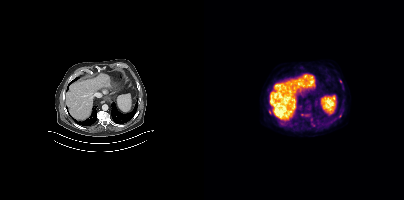
Left: CT. Right: PSMA PET, same axial level, 18F-PSMA tracer. Slice 240 of 411. PET matrix 200×200, 4.1 mm in-plane voxel size. Coordinates are pixels of the whole 404×200 image, on the PET (right) panel. (showing 5 of 6 foci) Small PSMA-avid foci (2 to 4 PET voxels across) near (center x, center y): (270, 111); (340, 115); (313, 124); (340, 81); (302, 114).